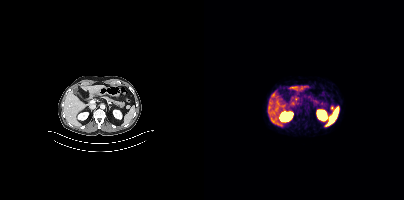
- Two-panel axial: CT | PSMA PET, 68Ga-PSMA tracer
- acquired on Siemens Biograph mCT Flow 20
- slice 216 of 411
Findings: Coordinates are pixels of the whole 404×200 image, on the PET (right) panel. Small PSMA-avid focus (2 to 4 PET voxels across) near (center x, center y): (332, 107).